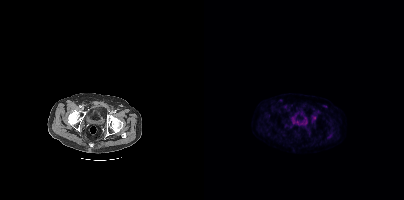
No tumor lesions annotated on this slice.
modality: PSMA PET/CT | tracer: 18F | view: axial | PET matrix: 200×200